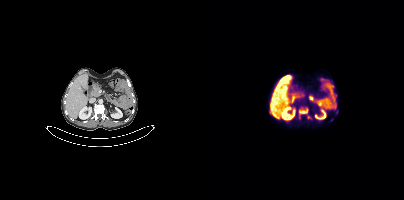
Left: CT. Right: PSMA PET, same axial level, 18F-PSMA tracer. Slice 182 of 403. PET matrix 200×200, 4.1 mm in-plane voxel size.
Coordinates are pixels of the whole 404×200 image, on the PET (right) panel. PSMA-avid tumor lesion bounding boxes:
| # | x0 | y0 | x1 | y1 |
|---|---|---|---|---|
| 1 | 299 | 108 | 307 | 114 |
Small PSMA-avid focus (2 to 4 PET voxels across) near (center x, center y): (308, 116).